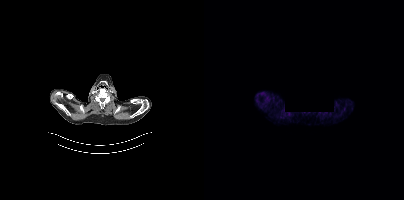
Technique: Left: CT. Right: PSMA PET, same axial level, 18F tracer. acquired on Siemens Biograph mCT Flow 20.
Note: De-identified by setting a rectangular region to black.
Findings: No PSMA-avid tumor lesions on this slice.